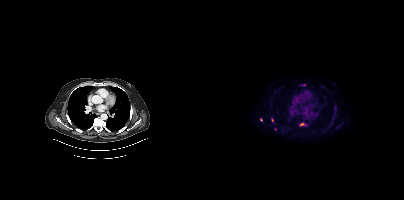
Coordinates are pixels of the whole 404×200 image, on the PET (right) panel. (showing 4 of 7 foci) Small PSMA-avid foci (2 to 4 PET voxels across) near (center x, center y): (301, 124); (305, 112); (272, 120); (261, 119).